Paired axial CT (left) and PSMA PET (right), 68Ga-PSMA tracer. Slice 104 of 393.
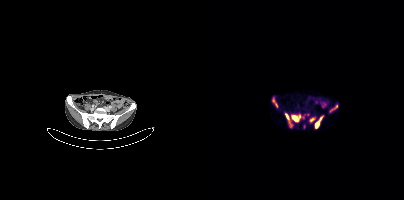
Coordinates are pixels of the whole 404×200 image, on the PET (right) panel. (showing 7 of 8 foci) PSMA-avid tumor lesion bounding boxes (x1, y1, x2, y2): x1=291 y1=115 x2=300 y2=121 | x1=315 y1=117 x2=322 y2=128 | x1=272 y1=98 x2=277 y2=107 | x1=285 y1=114 x2=289 y2=119 | x1=330 y1=105 x2=337 y2=111. Small PSMA-avid foci (2 to 4 PET voxels across) near (center x, center y): (311, 120) | (304, 126).